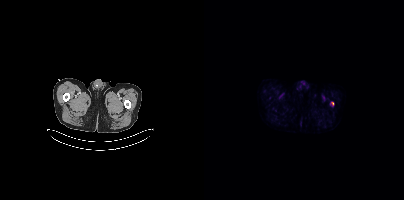
Coordinates are pixels of the whole 404×200 image, on the PET (right) panel. Small PSMA-avid focus (2 to 4 PET voxels across) near (center x, center y): (332, 103).